Left: CT. Right: PSMA PET, same axial level, 68Ga tracer. Acquired on GE Discovery 690.
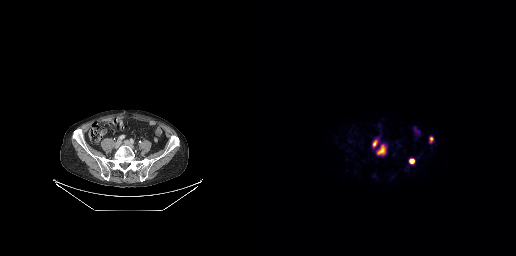
Coordinates are pixels of the whole 516×256 image, on the PET (right) panel. PSMA-avid tumor lesion bounding boxes (x0, y0)-(x1, y1): (377, 145)-(385, 154) / (430, 137)-(433, 142) / (373, 140)-(376, 146) / (410, 159)-(413, 163).